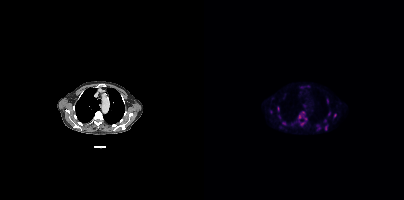
Coordinates are pixels of the whole 404×200 image, on the PET (right) panel. (showing 7 of 9 foci) PSMA-avid tumor lesion bounding box (x0, y0)-(x1, y1): (298, 112)-(306, 120). Small PSMA-avid foci (2 to 4 PET voxels across) near (center x, center y): (302, 123); (335, 115); (271, 111); (325, 127); (329, 114); (284, 123). Two-panel axial: CT | PSMA PET, 18F-PSMA tracer. Slice 281 of 375. PET matrix 200×200, 4.1 mm in-plane voxel size.